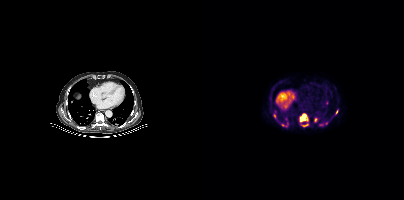
Coordinates are pixels of the whole 404×200 image, on the PET (right) panel. PSMA-avid tumor lesion bounding boxes:
| # | x0 | y0 | x1 | y1 |
|---|---|---|---|---|
| 1 | 300 | 114 | 308 | 122 |
| 2 | 281 | 122 | 288 | 127 |
Small PSMA-avid foci (2 to 4 PET voxels across) near (center x, center y): (315, 119); (321, 124); (336, 111); (274, 116); (303, 125); (326, 123); (307, 124).
Left: CT. Right: PSMA PET, same axial level, 18F tracer.